Technique: Paired axial CT (left) and PSMA PET (right), 68Ga tracer. acquired on Siemens Biograph mCT Flow 20.
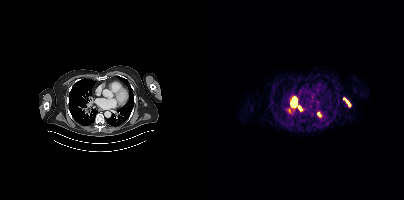
Findings: Coordinates are pixels of the whole 404×200 image, on the PET (right) panel. PSMA-avid tumor lesion bounding boxes (x1, y1, x2, y2): x1=291 y1=97 x2=296 y2=106; x1=346 y1=100 x2=350 y2=106; x1=317 y1=112 x2=320 y2=116; x1=298 y1=106 x2=301 y2=110. Small PSMA-avid foci (2 to 4 PET voxels across) near (center x, center y): (288, 109); (343, 98).